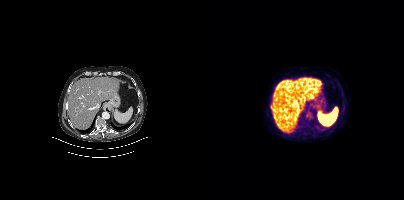
Two-panel axial: CT | PSMA PET, 18F-PSMA tracer. Slice 267 of 454. Coordinates are pixels of the whole 404×200 image, on the PET (right) panel. Small PSMA-avid focus (2 to 4 PET voxels across) near (center x, center y): (271, 106).